Technique: Paired axial CT (left) and PSMA PET (right), 68Ga tracer. PET matrix 256×256, 2.7 mm in-plane voxel size.
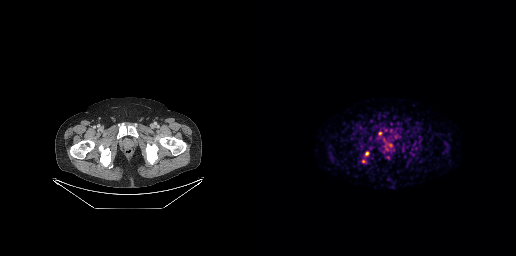
Findings: Coordinates are pixels of the whole 516×256 image, on the PET (right) panel. PSMA-avid tumor lesion bounding box (x1, y1, x2, y2): x1=365 y1=151 x2=368 y2=155. Small PSMA-avid foci (2 to 4 PET voxels across) near (center x, center y): (363, 161) | (380, 133) | (390, 145).